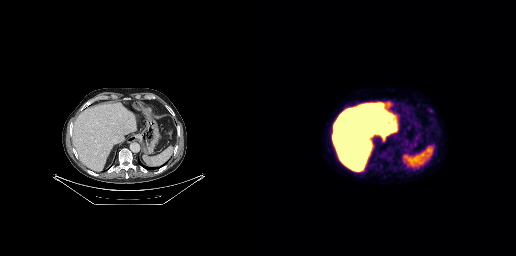
modality: PSMA PET/CT | tracer: 18F-PSMA | view: axial | PET matrix: 256×256
Coordinates are pixels of the whole 516×256 image, on the PET (right) panel. Small PSMA-avid focus (2 to 4 PET voxels across) near (center x, center y): (430, 110).